- Paired axial CT (left) and PSMA PET (right), 18F tracer
- slice position z = -1110 mm
- PET matrix 200×200, 4.1 mm in-plane voxel size
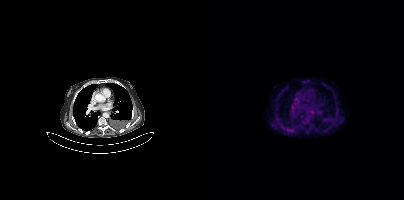
Findings: No PSMA-avid tumor lesions on this slice.